Left: CT. Right: PSMA PET, same axial level, [18F]PSMA-1007 tracer. Acquired on GE Discovery 690. Slice position z = -712 mm.
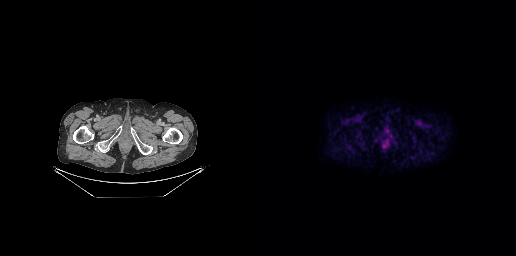
This slice has no annotated PSMA-avid lesion.